Two-panel axial: CT | PSMA PET, 18F-PSMA tracer. PET matrix 200×200, 4.1 mm in-plane voxel size.
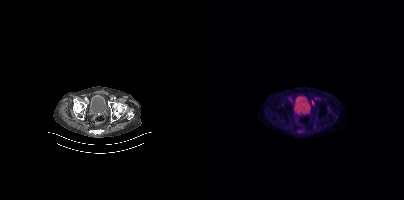
Coordinates are pixels of the whole 404×200 image, on the PET (right) panel. (showing 3 of 4 foci) PSMA-avid tumor lesion bounding boxes (x1, y1, x2, y2): x1=332 y1=113 x2=337 y2=119 / x1=311 y1=100 x2=314 y2=105. Small PSMA-avid focus (2 to 4 PET voxels across) near (center x, center y): (316, 98).